Left: CT. Right: PSMA PET, same axial level, 18F tracer. Slice 346 of 435.
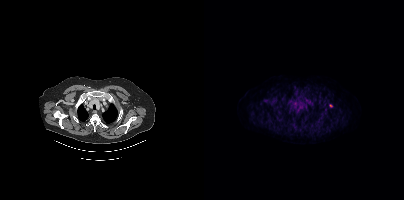
Coordinates are pixels of the whole 404×200 image, on the PET (right) panel. Small PSMA-avid focus (2 to 4 PET voxels across) near (center x, center y): (330, 105).